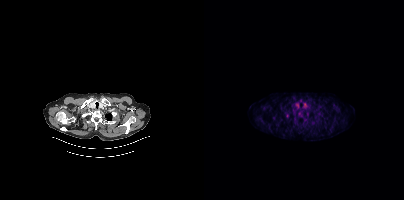
{"image_size":[404,200],"boxes_on":"pet_panel","coord_format":"x0,y0,x1,y1","psma_avid_lesions":false,"modality":"PSMA PET/CT","view":"axial","tracer":"18F-PSMA"}